Technique: Paired axial CT (left) and PSMA PET (right), 18F tracer. slice 163 of 403.
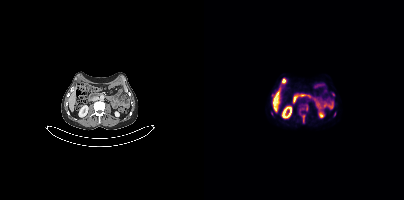
Findings: Coordinates are pixels of the whole 404×200 image, on the PET (right) panel. (showing 3 of 5 foci) PSMA-avid tumor lesion bounding boxes (x1, y1, x2, y2): x1=302 y1=115 x2=304 y2=122; x1=306 y1=105 x2=307 y2=110. Small PSMA-avid focus (2 to 4 PET voxels across) near (center x, center y): (302, 108).